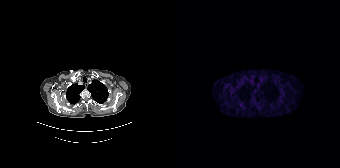
No tumor lesions annotated on this slice. Paired axial CT (left) and PSMA PET (right), 68Ga-PSMA tracer. Slice position z = -778 mm.